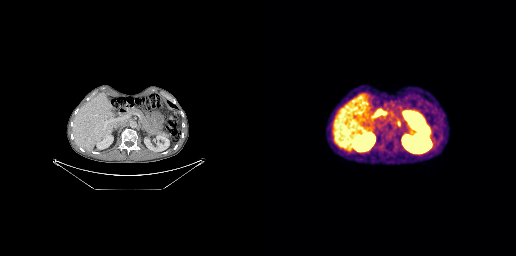
Two-panel axial: CT | PSMA PET, 18F-PSMA tracer. No PSMA-avid tumor lesions on this slice.